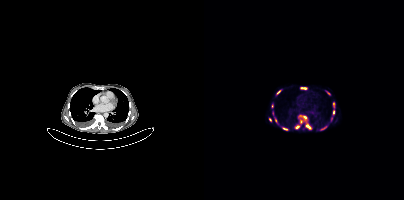
- Paired axial CT (left) and PSMA PET (right), 68Ga tracer
- PET matrix 200×200, 4.1 mm in-plane voxel size
Findings: Coordinates are pixels of the whole 404×200 image, on the PET (right) panel. (showing 13 of 16 foci) PSMA-avid tumor lesion bounding boxes (x0,y0,x1,y1): [306,124,311,129]; [300,115,306,120]; [295,125,299,128]; [301,87,306,89]; [333,102,334,106]; [283,128,287,130]; [321,127,326,129]. Small PSMA-avid foci (2 to 4 PET voxels across) near (center x, center y): (301, 121); (278, 92); (328, 93); (333, 112); (270, 119); (331, 119).